Left: CT. Right: PSMA PET, same axial level, [18F]PSMA-1007 tracer. Acquired on Siemens Biograph mCT Flow 20. Slice 106 of 448. PET matrix 200×200, 4.1 mm in-plane voxel size.
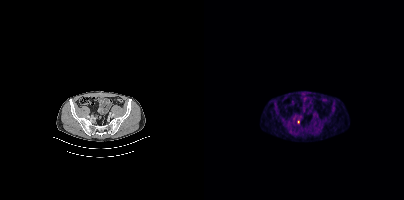
Coordinates are pixels of the whole 404×200 image, on the PET (right) panel. Small PSMA-avid focus (2 to 4 PET voxels across) near (center x, center y): (298, 121).